- Two-panel axial: CT | PSMA PET, 18F tracer
- acquired on Siemens Biograph mCT Flow 20
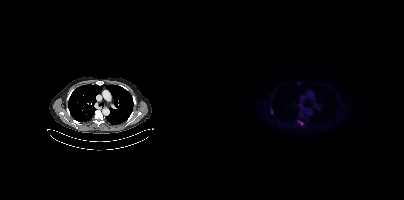
Findings: Coordinates are pixels of the whole 404×200 image, on the PET (right) panel. PSMA-avid tumor lesion bounding box (x0, y0)-(x1, y1): (298, 121)-(303, 124). Small PSMA-avid focus (2 to 4 PET voxels across) near (center x, center y): (271, 111).